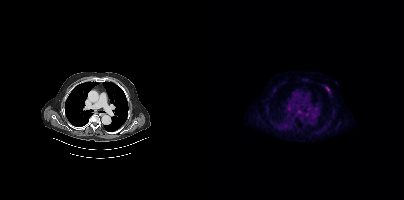
Technique: Left: CT. Right: PSMA PET, same axial level, [18F]PSMA-1007 tracer.
Findings: Coordinates are pixels of the whole 404×200 image, on the PET (right) panel. PSMA-avid tumor lesion bounding box (x1, y1, x2, y2): x1=325 y1=86 x2=329 y2=91.